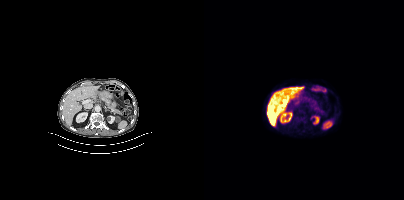
- Paired axial CT (left) and PSMA PET (right), 18F tracer
- acquired on Siemens Biograph mCT Flow 20
Findings: No PSMA-avid tumor lesions on this slice.